Two-panel axial: CT | PSMA PET, 18F-PSMA tracer. Acquired on Siemens Biograph mCT Flow 20.
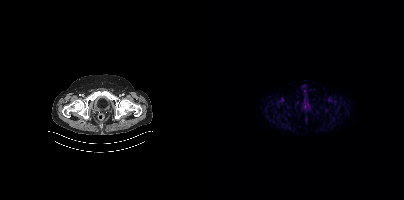
Negative for PSMA-avid disease on this slice.